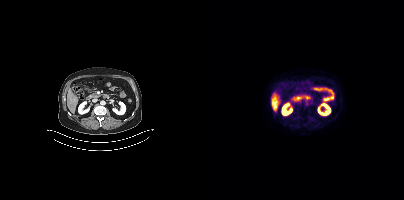
Negative for PSMA-avid disease on this slice.